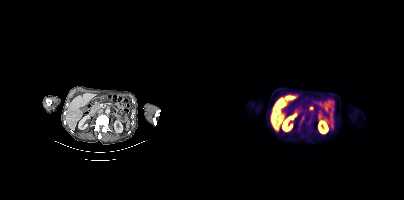
{"modality":"PSMA PET/CT","view":"axial","tracer":"[18F]PSMA-1007","image_size":[404,200],"boxes_on":"pet_panel","coord_format":"x0,y0,x1,y1","lesion_bboxes":[[300,115,304,123]]}